Paired axial CT (left) and PSMA PET (right), 18F tracer. Acquired on Siemens Biograph mCT Flow 20. PET matrix 200×200, 4.1 mm in-plane voxel size.
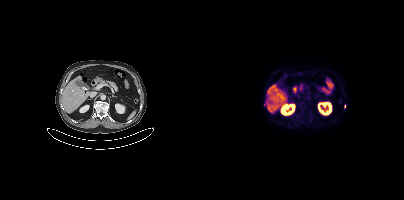
Only PSMA-avid lesion pieces thinner than 2 PET voxels on this slice (not listed).